Paired axial CT (left) and PSMA PET (right), [18F]PSMA-1007 tracer. Acquired on Siemens Biograph mCT Flow 20.
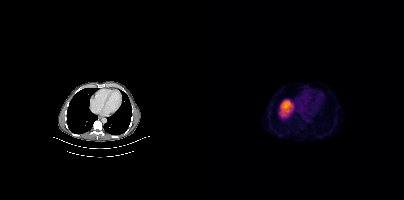
No tumor lesions annotated on this slice.